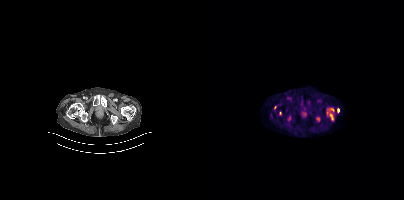
Paired axial CT (left) and PSMA PET (right), 18F tracer. Slice position z = -1536 mm. PET matrix 200×200, 4.1 mm in-plane voxel size. Only PSMA-avid lesion pieces thinner than 2 PET voxels on this slice (not listed).